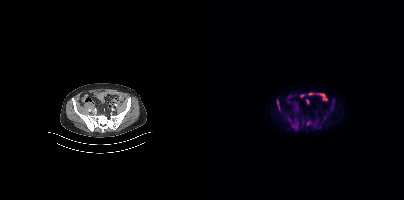
Left: CT. Right: PSMA PET, same axial level, 18F tracer. Acquired on Siemens Biograph mCT Flow 20. Slice 115 of 413.
Coordinates are pixels of the whole 404×200 image, on the PET (right) panel. PSMA-avid tumor lesion bounding boxes:
| # | x0 | y0 | x1 | y1 |
|---|---|---|---|---|
| 1 | 306 | 120 | 311 | 125 |
| 2 | 277 | 100 | 280 | 110 |
| 3 | 292 | 124 | 297 | 127 |